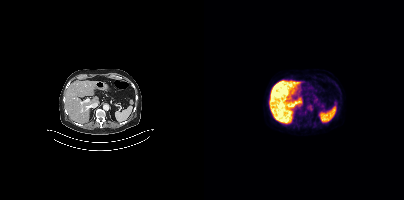
This slice has no annotated PSMA-avid lesion. Left: CT. Right: PSMA PET, same axial level, 18F-PSMA tracer. Slice 214 of 393.